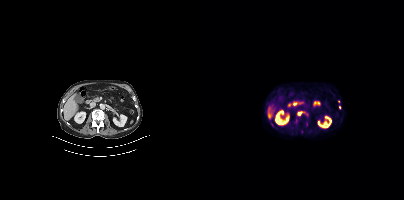
Two-panel axial: CT | PSMA PET, [18F]PSMA-1007 tracer. Slice 189 of 413. PET matrix 200×200, 4.1 mm in-plane voxel size. Coordinates are pixels of the whole 404×200 image, on the PET (right) panel. Small PSMA-avid foci (2 to 4 PET voxels across) near (center x, center y): (299, 113) | (339, 107) | (338, 101).